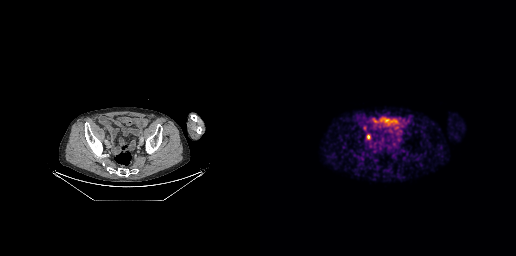
{"image_size":[516,256],"boxes_on":"pet_panel","coord_format":"x0,y0,x1,y1","lesion_bboxes":[],"small_foci_centers":[[368,136]],"modality":"PSMA PET/CT","view":"axial","tracer":"68Ga-PSMA"}